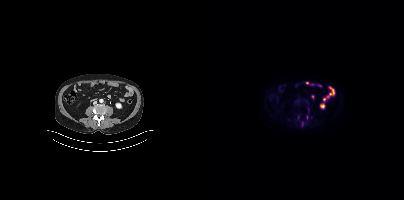
Only PSMA-avid lesion pieces thinner than 2 PET voxels on this slice (not listed). Two-panel axial: CT | PSMA PET, 18F-PSMA tracer. PET matrix 200×200, 4.1 mm in-plane voxel size.